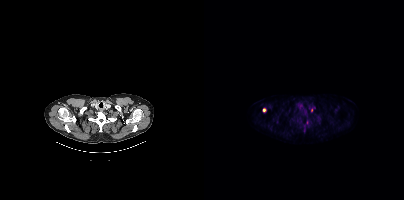
Technique: Left: CT. Right: PSMA PET, same axial level, [18F]PSMA-1007 tracer. acquired on Siemens Biograph mCT Flow 20. slice position z = -1015 mm.
Findings: Coordinates are pixels of the whole 404×200 image, on the PET (right) panel. (showing 1 of 2 foci) PSMA-avid tumor lesion bounding box (x1, y1, x2, y2): x1=262 y1=108 x2=266 y2=112.